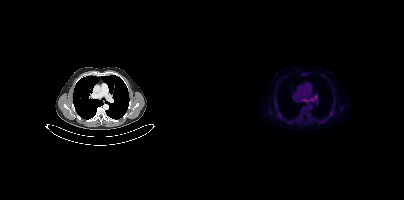
{"image_size":[404,200],"boxes_on":"pet_panel","coord_format":"x0,y0,x1,y1","psma_avid_lesions":false,"modality":"PSMA PET/CT","view":"axial","tracer":"18F-PSMA"}